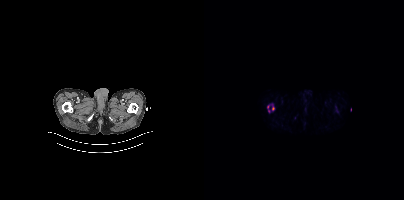
Coordinates are pixels of the whole 404×200 image, on the PET (right) panel. PSMA-avid tumor lesion bounding box (x0, y0)-(x1, y1): (272, 106)-(274, 110). Small PSMA-avid foci (2 to 4 PET voxels across) near (center x, center y): (268, 106) / (268, 111).